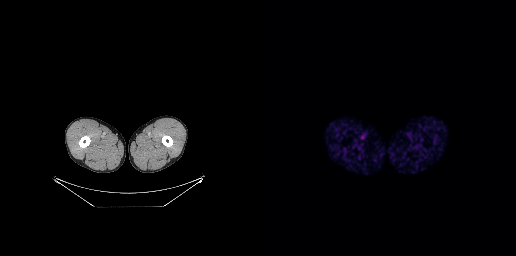
{"modality":"PSMA PET/CT","view":"axial","tracer":"[68Ga]Ga-PSMA-11","image_size":[516,256],"boxes_on":"pet_panel","coord_format":"x0,y0,x1,y1","psma_avid_lesions":false}